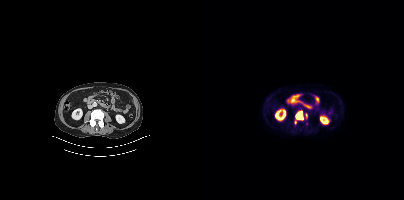
{"modality":"PSMA PET/CT","view":"axial","tracer":"[18F]PSMA-1007","image_size":[404,200],"boxes_on":"pet_panel","coord_format":"x0,y0,x1,y1","partial":true,"lesion_bboxes":[[296,111,303,119]]}